- Paired axial CT (left) and PSMA PET (right), [18F]PSMA-1007 tracer
- acquired on Siemens Biograph mCT Flow 20
- slice 14 of 454
- PET matrix 200×200, 4.1 mm in-plane voxel size
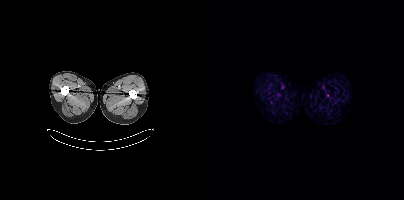
Findings: No tumor lesions annotated on this slice.